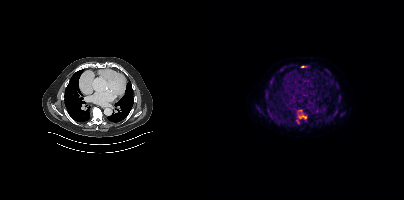
Coordinates are pixels of the whole 404×200 image, on the PET (right) panel. PSMA-avid tumor lesion bounding boxes (partial; 4 more foci not listed):
| # | x0 | y0 | x1 | y1 |
|---|---|---|---|---|
| 1 | 298 | 110 | 304 | 116 |
| 2 | 269 | 113 | 274 | 118 |
| 3 | 331 | 112 | 336 | 118 |
| 4 | 337 | 99 | 340 | 103 |
| 5 | 341 | 112 | 345 | 116 |
| 6 | 304 | 117 | 307 | 121 |
Small PSMA-avid foci (2 to 4 PET voxels across) near (center x, center y): (266, 98); (268, 105); (303, 66); (336, 82); (337, 87); (330, 74); (281, 70); (267, 89); (328, 121).
Paired axial CT (left) and PSMA PET (right), [18F]PSMA-1007 tracer. PET matrix 200×200, 4.1 mm in-plane voxel size.